modality: PSMA PET/CT | tracer: 18F | view: axial | PET matrix: 200×200
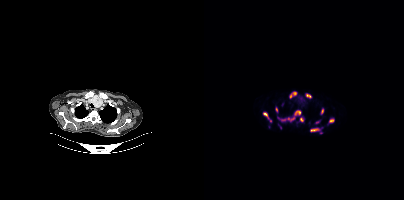
Coordinates are pixels of the whole 404×200 image, on the PET (right) panel. (showing 10 of 11 foci) PSMA-avid tumor lesion bounding boxes (x0, y0)-(x1, y1): (281, 110)-(301, 121) / (263, 112)-(271, 122) / (310, 128)-(319, 131) / (289, 92)-(296, 98) / (329, 118)-(334, 122) / (306, 94)-(311, 97) / (300, 117)-(303, 121) / (321, 108)-(323, 113) / (275, 107)-(277, 112). Small PSMA-avid focus (2 to 4 PET voxels across) near (center x, center y): (317, 122).